Paired axial CT (left) and PSMA PET (right), 18F tracer. PET matrix 200×200, 4.1 mm in-plane voxel size.
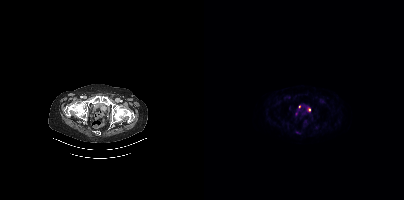
Coordinates are pixels of the whole 404×200 image, on the PET (right) panel. PSMA-avid tumor lesion bounding box (x0, y0)-(x1, y1): (308, 107)-(310, 111). Small PSMA-avid foci (2 to 4 PET voxels across) near (center x, center y): (296, 114); (299, 106).